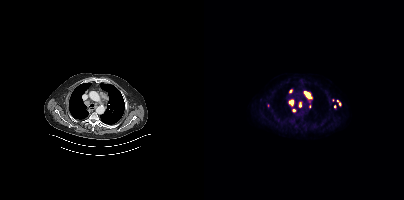
Findings: Coordinates are pixels of the whole 404×200 image, on the PET (right) panel. (showing 9 of 11 foci) PSMA-avid tumor lesion bounding boxes (x0, y0)-(x1, y1): (303, 91)-(312, 99); (288, 99)-(293, 106); (299, 102)-(301, 107). Small PSMA-avid foci (2 to 4 PET voxels across) near (center x, center y): (290, 90); (293, 110); (339, 104); (309, 106); (334, 106); (337, 100).
Technique: Two-panel axial: CT | PSMA PET, 18F tracer. acquired on Siemens Biograph mCT Flow 20.